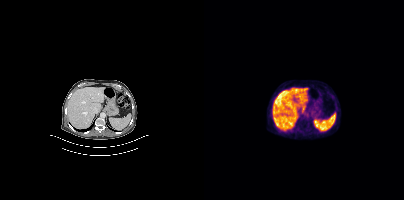
No tumor lesions annotated on this slice.